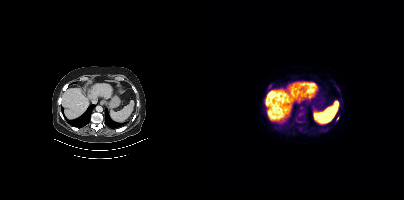
Two-panel axial: CT | PSMA PET, 18F-PSMA tracer. Coordinates are pixels of the whole 404×200 image, on the PET (right) panel. (showing 7 of 8 foci) PSMA-avid tumor lesion bounding boxes (x0, y0)-(x1, y1): (297, 112)-(305, 120) / (268, 84)-(272, 88) / (336, 86)-(340, 90). Small PSMA-avid foci (2 to 4 PET voxels across) near (center x, center y): (324, 129) / (300, 129) / (337, 118) / (297, 124).